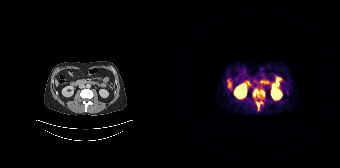
{"image_size":[340,168],"boxes_on":"pet_panel","coord_format":"x0,y0,x1,y1","lesion_bboxes":[[253,90,257,95]],"small_foci_centers":[[258,104],[263,93]],"modality":"PSMA PET/CT","view":"axial","tracer":"68Ga"}